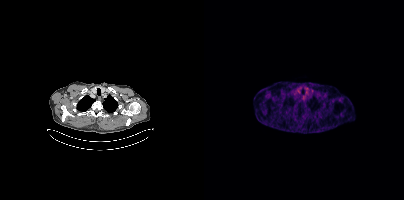
Negative for PSMA-avid disease on this slice.